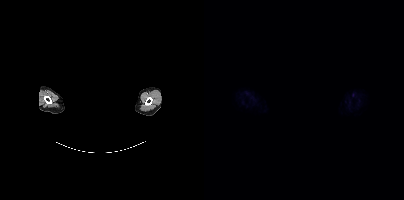
- Paired axial CT (left) and PSMA PET (right), 18F-PSMA tracer
- PET matrix 200×200, 4.1 mm in-plane voxel size
- head region blanked for anonymization (face removed)
Findings: No tumor lesions annotated on this slice.